Paired axial CT (left) and PSMA PET (right), 68Ga tracer. Acquired on Siemens Biograph mCT Flow 20. Slice 252 of 407. PET matrix 200×200, 4.1 mm in-plane voxel size.
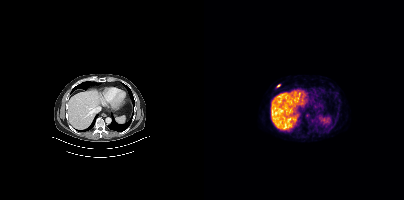
Coordinates are pixels of the whole 404×200 image, on the PET (right) panel. Small PSMA-avid focus (2 to 4 PET voxels across) near (center x, center y): (278, 85).